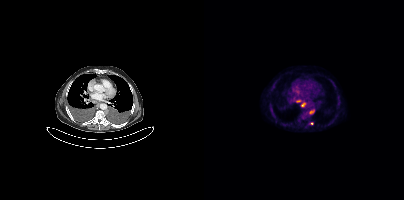
modality: PSMA PET/CT | tracer: 18F | view: axial
Coordinates are pixels of the whole 404×200 image, on the PET (right) panel. (showing 3 of 4 foci) PSMA-avid tumor lesion bounding boxes (x0,y0,x1,y1): [309,110,313,114]; [301,103,305,106]. Small PSMA-avid focus (2 to 4 PET voxels across) near (center x, center y): (311, 123).